- Paired axial CT (left) and PSMA PET (right), 18F-PSMA tracer
- slice position z = -990 mm
- facial anatomy redacted by setting a rectangular region of the head to black
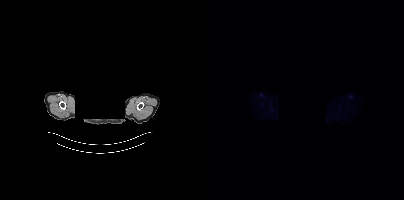
Findings: Negative for PSMA-avid disease on this slice.